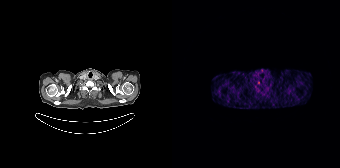
Findings: Only PSMA-avid lesion pieces thinner than 2 PET voxels on this slice (not listed).
- Left: CT. Right: PSMA PET, same axial level, 68Ga tracer
- acquired on Siemens Biograph 64-4R TruePoint